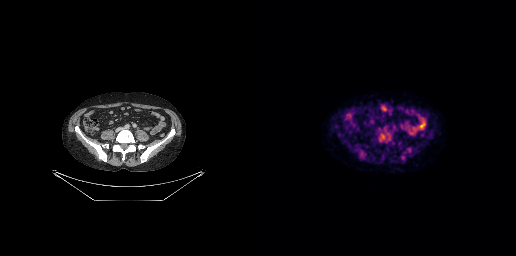
Paired axial CT (left) and PSMA PET (right), [18F]PSMA-1007 tracer. Slice position z = -583 mm. Coordinates are pixels of the whole 516×256 image, on the PET (right) panel. Small PSMA-avid focus (2 to 4 PET voxels across) near (center x, center y): (388, 134).